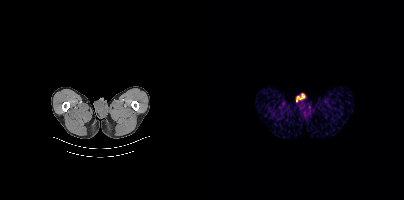
{"image_size":[404,200],"boxes_on":"pet_panel","coord_format":"x0,y0,x1,y1","psma_avid_lesions":false,"modality":"PSMA PET/CT","view":"axial","tracer":"18F"}